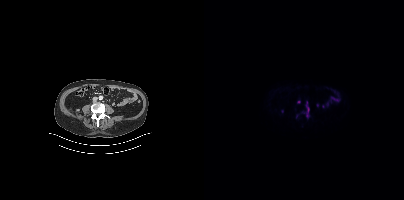
modality: PSMA PET/CT | tracer: [18F]PSMA-1007 | view: axial
Coordinates are pixels of the whole 404×200 image, on the PET (right) panel. PSMA-avid tumor lesion bounding box (x0,y0,x1,y1): [304,103,309,114]. Small PSMA-avid focus (2 to 4 PET voxels across) near (center x, center y): (298, 102).